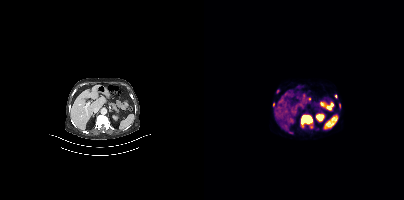
Coordinates are pixels of the whole 404×200 image, on the PET (right) panel. PSMA-avid tumor lesion bounding box (x1, y1, x2, y2): x1=301 y1=115 x2=313 y2=127. Small PSMA-avid foci (2 to 4 PET voxels across) near (center x, center y): (278, 91) | (273, 104) | (290, 132) | (339, 105) | (335, 96). Two-panel axial: CT | PSMA PET, 68Ga tracer. Acquired on Siemens Biograph mCT Flow 20. Slice position z = 686 mm.